Paired axial CT (left) and PSMA PET (right), 18F-PSMA tracer. Acquired on Siemens Biograph mCT Flow 20. PET matrix 200×200, 4.1 mm in-plane voxel size.
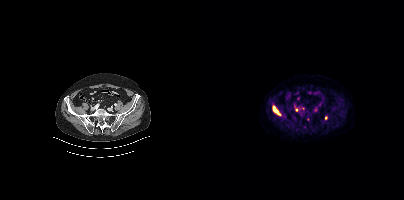
Coordinates are pixels of the whole 404×200 image, on the PET (right) panel. (showing 3 of 5 foci) PSMA-avid tumor lesion bounding box (x0,y0,x1,y1): [273,106,277,113]. Small PSMA-avid foci (2 to 4 PET voxels across) near (center x, center y): (296, 109); (325, 117).